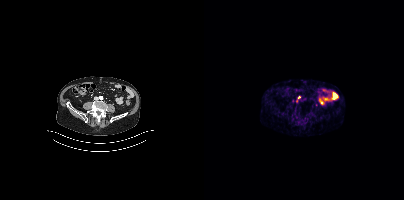
Coordinates are pixels of the whole 404×200 image, on the PET (right) panel. Small PSMA-avid foci (2 to 4 PET voxels across) near (center x, center y): (299, 97) | (296, 100). Two-panel axial: CT | PSMA PET, 68Ga tracer.